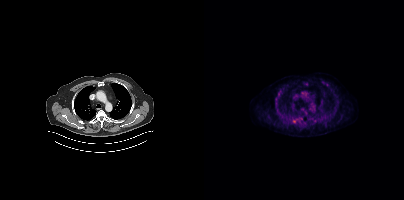
Coordinates are pixels of the whole 404×200 image, on the PET (right) panel. (showing 3 of 5 foci) Small PSMA-avid foci (2 to 4 PET voxels across) near (center x, center y): (294, 121) / (301, 118) / (305, 112).